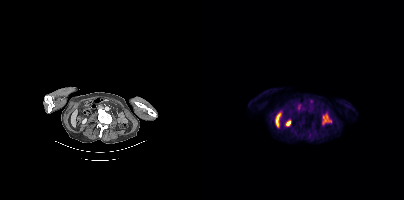
Paired axial CT (left) and PSMA PET (right), [18F]PSMA-1007 tracer. Slice position z = -1258 mm. PET matrix 200×200, 4.1 mm in-plane voxel size. Negative for PSMA-avid disease on this slice.